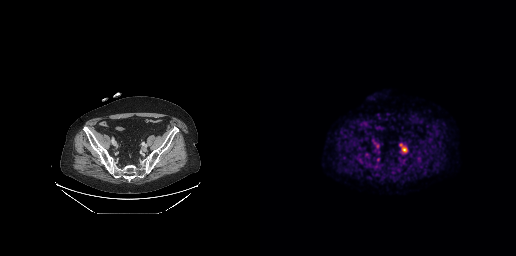
Left: CT. Right: PSMA PET, same axial level, 18F tracer. PET matrix 256×256, 2.7 mm in-plane voxel size.
Coordinates are pixels of the whole 516×256 image, on the PET (right) panel. PSMA-avid tumor lesion bounding boxes (partial; 1 more focus not listed):
| # | x0 | y0 | x1 | y1 |
|---|---|---|---|---|
| 1 | 402 | 148 | 406 | 151 |
Small PSMA-avid focus (2 to 4 PET voxels across) near (center x, center y): (377, 146).